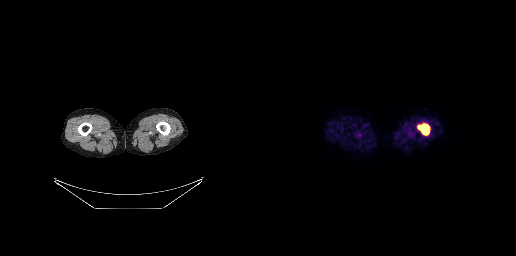
{"modality":"PSMA PET/CT","view":"axial","tracer":"18F","image_size":[516,256],"boxes_on":"pet_panel","coord_format":"x0,y0,x1,y1","lesion_bboxes":[[417,123,429,135]]}